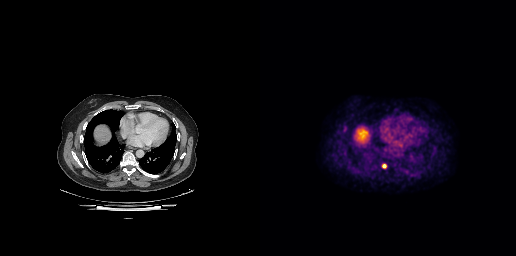
Coordinates are pixels of the whole 516×256 image, on the PET (right) panel. PSMA-avid tumor lesion bounding box (x1, y1, x2, y2): x1=382 y1=164 x2=386 y2=168.